- Left: CT. Right: PSMA PET, same axial level, 18F-PSMA tracer
- acquired on Siemens Biograph mCT Flow 20
- slice position z = -16 mm
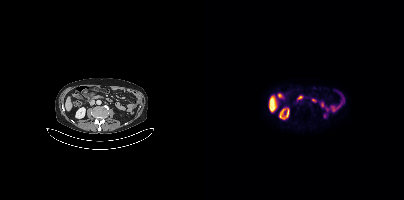
Findings: This slice has no annotated PSMA-avid lesion.